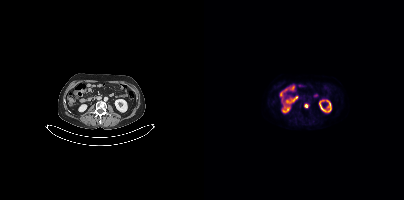
- Paired axial CT (left) and PSMA PET (right), 18F tracer
- slice 188 of 421
- PET matrix 200×200, 4.1 mm in-plane voxel size
Findings: Coordinates are pixels of the whole 404×200 image, on the PET (right) panel. Small PSMA-avid focus (2 to 4 PET voxels across) near (center x, center y): (306, 105).